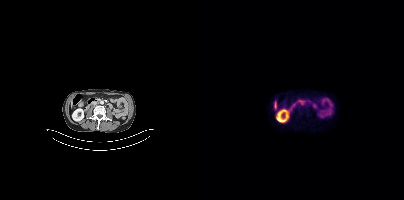
Left: CT. Right: PSMA PET, same axial level, 18F-PSMA tracer. Acquired on Siemens Biograph mCT Flow 20. Slice 156 of 423. Coordinates are pixels of the whole 404×200 image, on the PET (right) panel. PSMA-avid tumor lesion bounding box (x0,y0,x1,y1): [301,101,305,105].